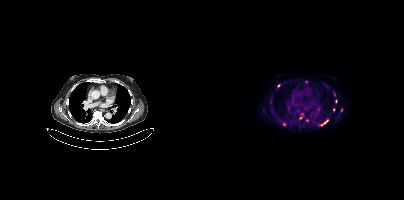
{"modality":"PSMA PET/CT","view":"axial","tracer":"18F-PSMA","image_size":[404,200],"boxes_on":"pet_panel","coord_format":"x0,y0,x1,y1","partial":true,"lesion_bboxes":[[319,119,328,125]],"small_foci_centers":[[284,124],[336,100],[302,114],[300,117],[278,85],[333,109],[341,110],[306,81],[334,94]]}